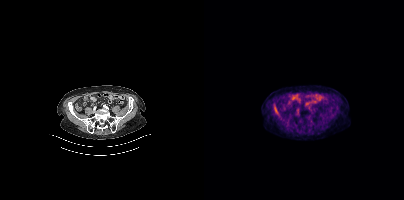
- Two-panel axial: CT | PSMA PET, [18F]PSMA-1007 tracer
Findings: Coordinates are pixels of the whole 404×200 image, on the PET (right) panel. PSMA-avid tumor lesion bounding box (x1, y1, x2, y2): x1=274 y1=108 x2=277 y2=113.